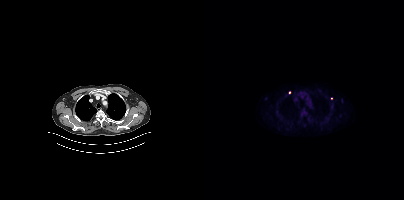
{"modality":"PSMA PET/CT","view":"axial","tracer":"[18F]PSMA-1007","image_size":[404,200],"boxes_on":"pet_panel","coord_format":"x0,y0,x1,y1","partial":true,"lesion_bboxes":[],"small_foci_centers":[[289,92]]}